Technique: Paired axial CT (left) and PSMA PET (right), [18F]PSMA-1007 tracer. slice position z = -516 mm. PET matrix 200×200, 4.1 mm in-plane voxel size.
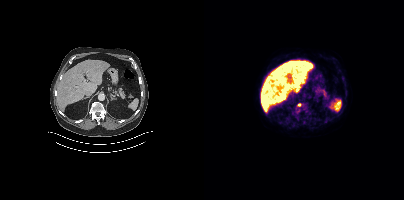
Findings: Coordinates are pixels of the whole 404×200 image, on the PET (right) panel. PSMA-avid tumor lesion bounding box (x1, y1, x2, y2): x1=297 y1=103 x2=301 y2=106.